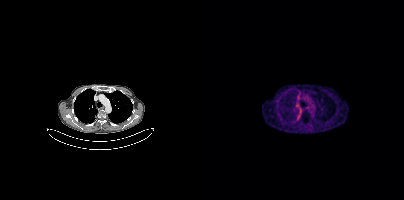
Technique: Two-panel axial: CT | PSMA PET, 68Ga-PSMA tracer. acquired on Siemens Biograph mCT Flow 20.
Findings: This slice has no annotated PSMA-avid lesion.